Left: CT. Right: PSMA PET, same axial level, 68Ga tracer. Acquired on Siemens Biograph 64-4R TruePoint. PET matrix 168×168, 4.1 mm in-plane voxel size.
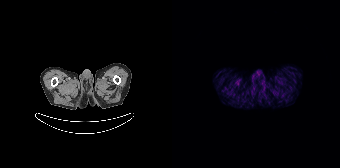
No PSMA-avid tumor lesions on this slice.